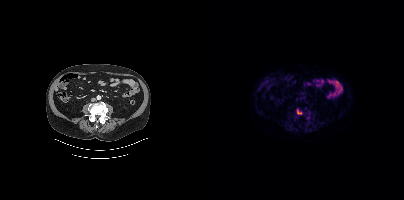
Paired axial CT (left) and PSMA PET (right), 18F-PSMA tracer. PET matrix 200×200, 4.1 mm in-plane voxel size.
Coordinates are pixels of the whole 404×200 image, on the PET (right) panel. PSMA-avid tumor lesion bounding boxes:
| # | x0 | y0 | x1 | y1 |
|---|---|---|---|---|
| 1 | 297 | 109 | 301 | 114 |